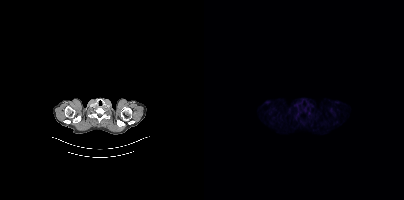
modality: PSMA PET/CT | tracer: [18F]PSMA-1007 | view: axial | PET matrix: 200×200
No tumor lesions annotated on this slice.